- Paired axial CT (left) and PSMA PET (right), 18F tracer
- acquired on GE Discovery 690
- slice 54 of 263
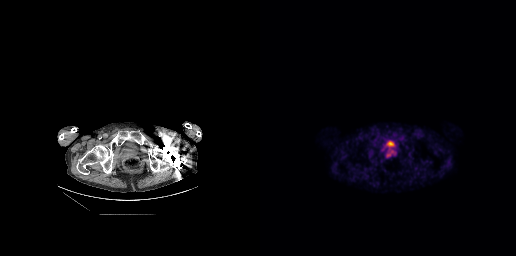
Findings: Coordinates are pixels of the whole 516×256 image, on the PET (right) panel. PSMA-avid tumor lesion bounding box (x0,y0,x1,y1): [387,149,395,157].